Technique: Two-panel axial: CT | PSMA PET, 18F-PSMA tracer. acquired on Siemens Biograph mCT Flow 20.
Note: De-identified by setting a box covering the face to black before release.
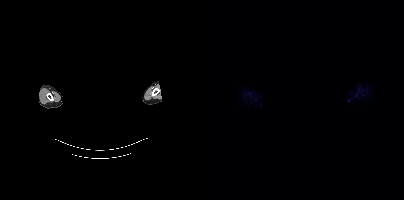
Findings: No PSMA-avid tumor lesions on this slice.